Two-panel axial: CT | PSMA PET, [68Ga]Ga-PSMA-11 tracer. Slice position z = -344 mm.
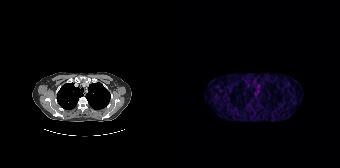
This slice has no annotated PSMA-avid lesion.